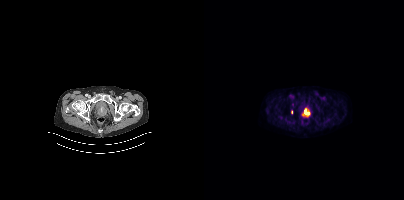
Coordinates are pixels of the whole 404×200 image, on the PET (right) panel. PSMA-avid tumor lesion bounding box (x1, y1, x2, y2): x1=302 y1=109 x2=309 y2=116. Small PSMA-avid focus (2 to 4 PET voxels across) near (center x, center y): (291, 111).